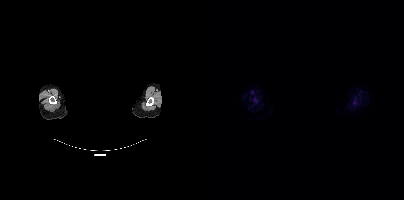
A rectangular block over the head has been blanked out for de-identification.
Coordinates are pixels of the whole 404×200 image, on the PET (right) panel. PSMA-avid tumor lesion bounding boxes (x0, y0)-(x1, y1): (252, 98)-(257, 103) | (353, 101)-(357, 105).